Technique: Two-panel axial: CT | PSMA PET, [18F]PSMA-1007 tracer. acquired on Siemens Biograph mCT Flow 20. slice position z = -1366 mm. PET matrix 200×200, 4.1 mm in-plane voxel size.
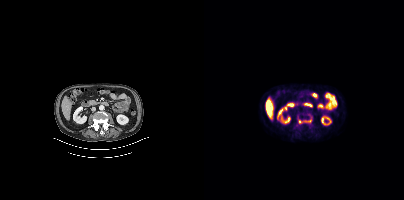
Findings: Coordinates are pixels of the whole 404×200 image, on the PET (right) panel. PSMA-avid tumor lesion bounding box (x1, y1, x2, y2): x1=298 y1=117 x2=311 y2=123.